Technique: Left: CT. Right: PSMA PET, same axial level, 68Ga-PSMA tracer. slice position z = -928 mm. PET matrix 200×200, 4.1 mm in-plane voxel size.
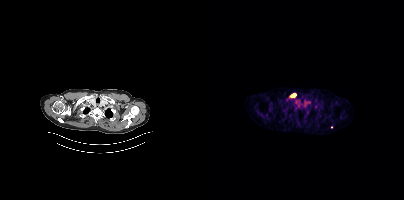
Findings: Coordinates are pixels of the whole 404×200 image, on the PET (right) panel. (showing 1 of 2 foci) Small PSMA-avid focus (2 to 4 PET voxels across) near (center x, center y): (293, 95).